- Paired axial CT (left) and PSMA PET (right), 18F-PSMA tracer
- PET matrix 200×200, 4.1 mm in-plane voxel size
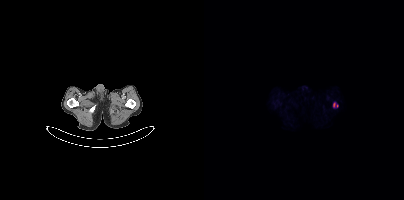
Findings: Coordinates are pixels of the whole 404×200 image, on the PET (right) panel. PSMA-avid tumor lesion bounding box (x0,y0,x1,y1): [333,102,335,107]. Small PSMA-avid focus (2 to 4 PET voxels across) near (center x, center y): (337, 105).